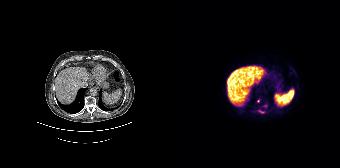
Coordinates are pixels of the whole 340×168 image, on the PET (right) panel. PSMA-avid tumor lesion bounding box (x0,y0,x1,y1): [258,110,264,113]. Small PSMA-avid foci (2 to 4 PET voxels across) near (center x, center y): (258, 101); (265, 105).